Left: CT. Right: PSMA PET, same axial level, [18F]PSMA-1007 tracer. Slice position z = -337 mm.
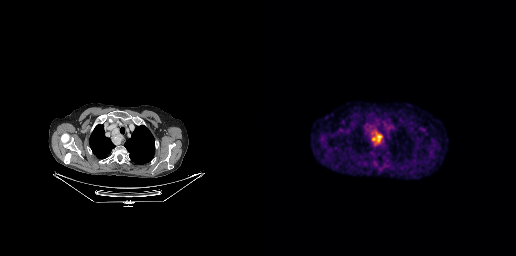
Coordinates are pixels of the whole 516×256 image, on the PET (right) panel. PSMA-avid tumor lesion bounding box (x0,y0,x1,y1): [371,129,382,145].